Paired axial CT (left) and PSMA PET (right), [18F]PSMA-1007 tracer. Acquired on GE Discovery 690.
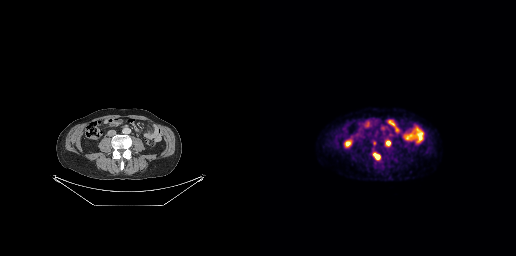
Coordinates are pixels of the whole 516×256 image, on the PET (right) panel. PSMA-avid tumor lesion bounding boxes (x0, y0)-(x1, y1): (373, 152)-(380, 159) | (372, 140)-(376, 145) | (388, 133)-(392, 137) | (386, 141)-(390, 145). Small PSMA-avid focus (2 to 4 PET voxels across) near (center x, center y): (376, 131).